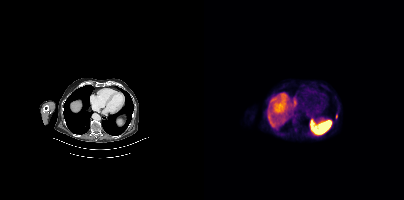
{"image_size":[404,200],"boxes_on":"pet_panel","coord_format":"x0,y0,x1,y1","lesion_bboxes":[],"small_foci_centers":[[295,129],[336,116]],"modality":"PSMA PET/CT","view":"axial","tracer":"18F"}